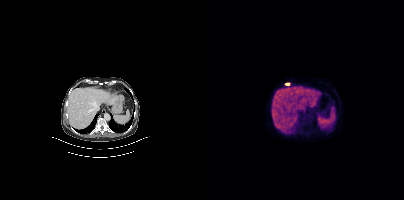
Paired axial CT (left) and PSMA PET (right), 18F tracer. Slice position z = -1172 mm. Coordinates are pixels of the whole 404×200 image, on the PET (right) panel. PSMA-avid tumor lesion bounding box (x0,y0,x1,y1): [285,83,289,85].